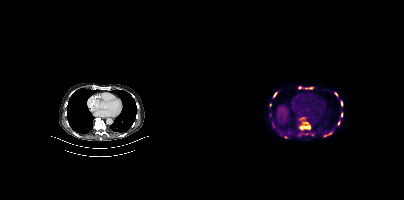
modality: PSMA PET/CT | tracer: 18F-PSMA | view: axial
Coordinates are pixels of the whole 404×200 image, on the PET (right) panel. (showing 11 of 13 foci) PSMA-avid tumor lesion bounding boxes (x0, y0)-(x1, y1): (299, 121)-(310, 130); (299, 86)-(309, 89); (340, 100)-(343, 106); (273, 92)-(277, 97); (324, 132)-(331, 136); (341, 112)-(343, 117); (337, 120)-(340, 125); (334, 92)-(338, 96). Small PSMA-avid foci (2 to 4 PET voxels across) near (center x, center y): (312, 134); (270, 104); (273, 126).